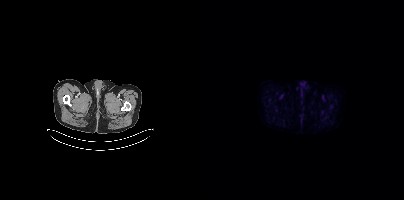
{"modality":"PSMA PET/CT","view":"axial","tracer":"18F-PSMA","image_size":[404,200],"boxes_on":"pet_panel","coord_format":"x0,y0,x1,y1","psma_avid_lesions":false}